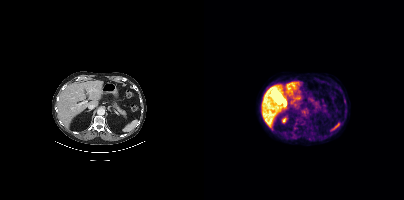
modality: PSMA PET/CT | tracer: 18F | view: axial
This slice has no annotated PSMA-avid lesion.